Paired axial CT (left) and PSMA PET (right), 18F-PSMA tracer. Acquired on Siemens Biograph mCT Flow 20. Slice 222 of 383.
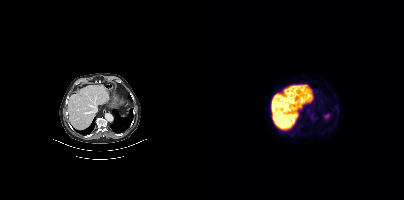
No PSMA-avid tumor lesions on this slice.